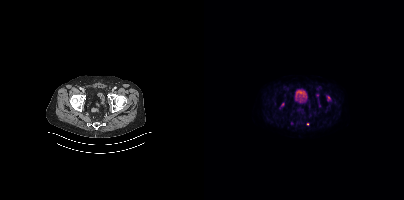
Coordinates are pixels of the whole 404×200 image, on the PET (right) panel. (showing 1 of 2 foci) Small PSMA-avid focus (2 to 4 PET voxels across) near (center x, center y): (307, 124).